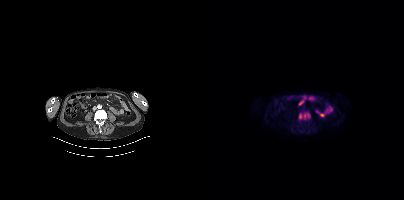
Two-panel axial: CT | PSMA PET, 18F-PSMA tracer. Acquired on Siemens Biograph mCT Flow 20. Coordinates are pixels of the whole 404×200 image, on the PET (right) panel. PSMA-avid tumor lesion bounding box (x1, y1, x2, y2): x1=298 y1=111 x2=310 y2=120.